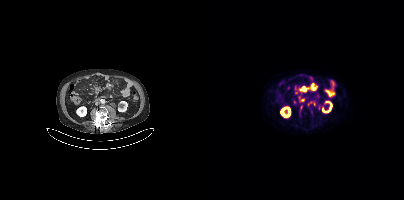
Technique: Paired axial CT (left) and PSMA PET (right), 18F-PSMA tracer. acquired on Siemens Biograph mCT Flow 20.
Findings: Coordinates are pixels of the whole 404×200 image, on the PET (right) panel. (showing 7 of 10 foci) PSMA-avid tumor lesion bounding boxes (x0, y0)-(x1, y1): (311, 84)-(316, 90) / (299, 105)-(302, 114) / (302, 87)-(306, 91). Small PSMA-avid foci (2 to 4 PET voxels across) near (center x, center y): (296, 92) / (308, 105) / (311, 111) / (314, 104).